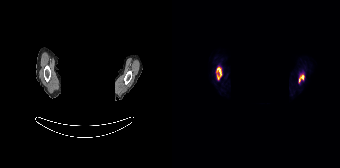
- face de-identified by blanking a block of the head
- Paired axial CT (left) and PSMA PET (right), 18F tracer
- PET matrix 168×168, 4.1 mm in-plane voxel size
Findings: Coordinates are pixels of the whole 340×168 image, on the PET (right) panel. PSMA-avid tumor lesion bounding boxes (x0, y0)-(x1, y1): (216, 67)-(221, 79) / (298, 73)-(304, 83).